Paired axial CT (left) and PSMA PET (right), 18F tracer. Acquired on Siemens Biograph mCT Flow 20. Slice 229 of 401. PET matrix 200×200, 4.1 mm in-plane voxel size.
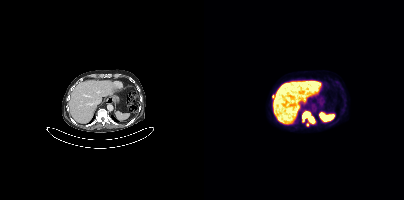
Coordinates are pixels of the whole 404×200 image, on the PET (right) panel. PSMA-avid tumor lesion bounding box (x0, y0)-(x1, y1): (302, 111)-(315, 123). Small PSMA-avid foci (2 to 4 PET voxels across) near (center x, center y): (307, 124); (272, 96).